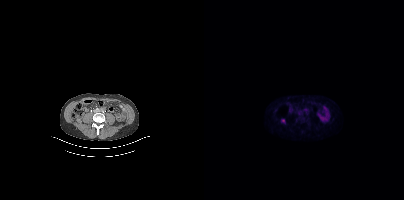
Paired axial CT (left) and PSMA PET (right), [18F]PSMA-1007 tracer. Acquired on Siemens Biograph mCT Flow 20. Slice 158 of 435. PET matrix 200×200, 4.1 mm in-plane voxel size.
Coordinates are pixels of the whole 404×200 image, on the PET (right) panel. PSMA-avid tumor lesion bounding boxes:
| # | x0 | y0 | x1 | y1 |
|---|---|---|---|---|
| 1 | 281 | 119 | 285 | 123 |